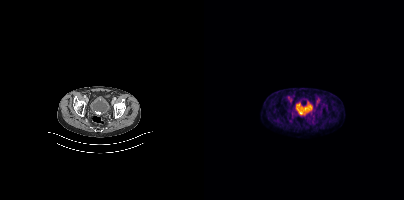
Paired axial CT (left) and PSMA PET (right), [18F]PSMA-1007 tracer. Slice 92 of 401. No tumor lesions annotated on this slice.